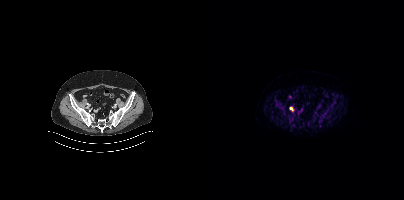
Two-panel axial: CT | PSMA PET, [18F]PSMA-1007 tracer. Slice 110 of 433. PET matrix 200×200, 4.1 mm in-plane voxel size.
Coordinates are pixels of the whole 404×200 image, on the PET (right) panel. PSMA-avid tumor lesion bounding boxes:
| # | x0 | y0 | x1 | y1 |
|---|---|---|---|---|
| 1 | 289 | 107 | 293 | 111 |